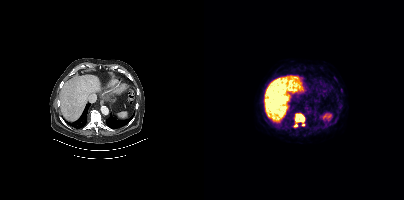
Findings: Coordinates are pixels of the whole 404×200 image, on the PET (right) panel. PSMA-avid tumor lesion bounding box (x0, y0)-(x1, y1): (294, 113)-(304, 127). Small PSMA-avid focus (2 to 4 PET voxels across) near (center x, center y): (334, 77).
Technique: Paired axial CT (left) and PSMA PET (right), 18F tracer. slice position z = -565 mm.